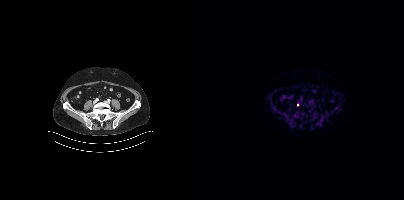
Coordinates are pixels of the whole 404×200 image, on the PET (right) panel. Small PSMA-avid focus (2 to 4 PET voxels across) near (center x, center y): (297, 104).
modality: PSMA PET/CT | tracer: [18F]PSMA-1007 | view: axial